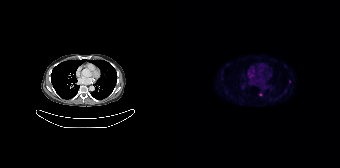
{"modality":"PSMA PET/CT","view":"axial","tracer":"[18F]PSMA-1007","image_size":[340,168],"boxes_on":"pet_panel","coord_format":"x0,y0,x1,y1","lesion_bboxes":[],"small_foci_centers":[[260,94],[289,81]]}